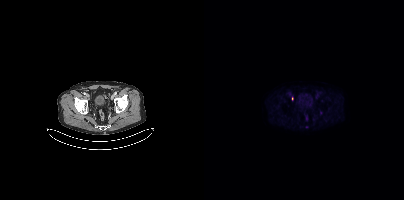
{"image_size":[404,200],"boxes_on":"pet_panel","coord_format":"x0,y0,x1,y1","partial":true,"lesion_bboxes":[],"modality":"PSMA PET/CT","view":"axial","tracer":"18F"}